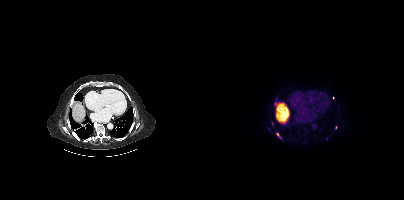
- Two-panel axial: CT | PSMA PET, 18F tracer
- slice 260 of 389
Findings: Coordinates are pixels of the whole 404×200 image, on the PET (right) panel. (showing 3 of 4 foci) PSMA-avid tumor lesion bounding box (x0,y0,x1,y1): [276,133,281,138]. Small PSMA-avid foci (2 to 4 PET voxels across) near (center x, center y): (272, 123), (275, 118).